Two-panel axial: CT | PSMA PET, [18F]PSMA-1007 tracer.
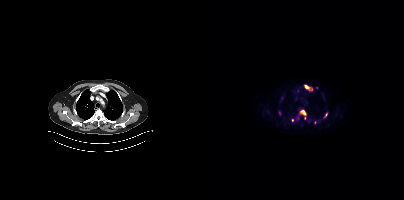
Coordinates are pixels of the whole 404×200 image, on the PET (right) panel. (showing 8 of 10 foci) PSMA-avid tumor lesion bounding boxes (x0, y0)-(x1, y1): (304, 84)-(312, 90) / (300, 110)-(306, 115) / (323, 112)-(327, 118) / (279, 111)-(281, 115). Small PSMA-avid foci (2 to 4 PET voxels across) near (center x, center y): (298, 117) / (292, 120) / (297, 90) / (304, 117).